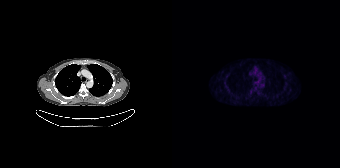
No tumor lesions annotated on this slice.